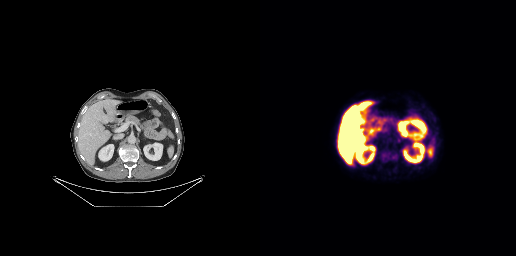
modality: PSMA PET/CT | tracer: [18F]PSMA-1007 | view: axial
This slice has no annotated PSMA-avid lesion.